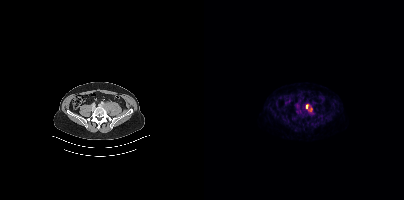
Coordinates are pixels of the whole 404×200 image, on the PET (right) panel. PSMA-avid tumor lesion bounding box (x0, y0)-(x1, y1): (306, 104)-(312, 111).
modality: PSMA PET/CT | tracer: 18F | view: axial